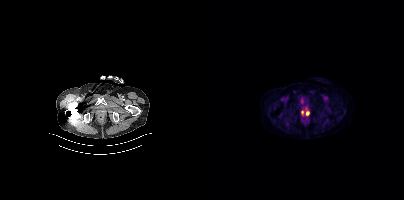
Coordinates are pixels of the whole 404×200 image, on the PET (right) panel. Small PSMA-avid foci (2 to 4 PET voxels across) near (center x, center y): (307, 113) / (302, 112).